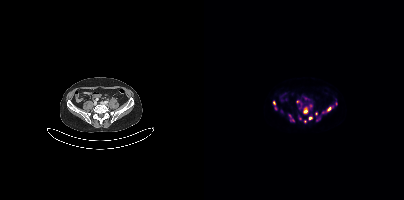
{"modality":"PSMA PET/CT","view":"axial","tracer":"18F","image_size":[404,200],"boxes_on":"pet_panel","coord_format":"x0,y0,x1,y1","partial":true,"lesion_bboxes":[[303,107,307,113],[327,106,333,111]],"small_foci_centers":[[274,102],[300,118],[319,119],[316,113],[310,118],[293,120],[305,121],[310,105],[290,116],[297,101],[275,108]]}